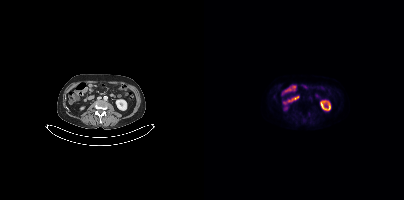
{"image_size":[404,200],"boxes_on":"pet_panel","coord_format":"x0,y0,x1,y1","psma_avid_lesions":false,"modality":"PSMA PET/CT","view":"axial","tracer":"18F-PSMA"}